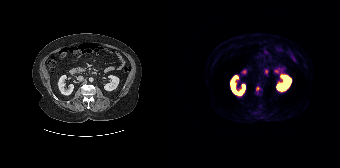
Left: CT. Right: PSMA PET, same axial level, 68Ga tracer. Coordinates are pixels of the whole 340×168 image, on the PET (right) panel. Small PSMA-avid focus (2 to 4 PET voxels across) near (center x, center y): (257, 88).